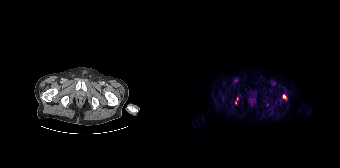
Findings: No PSMA-avid tumor lesions on this slice.
Technique: Left: CT. Right: PSMA PET, same axial level, 18F-PSMA tracer. acquired on Siemens Biograph 64-4R TruePoint. PET matrix 168×168, 4.1 mm in-plane voxel size.